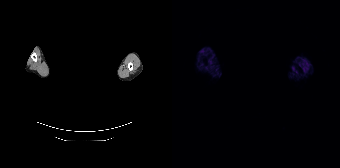
Any black rectangle over the head is a privacy mask, not anatomy. Paired axial CT (left) and PSMA PET (right), [68Ga]Ga-PSMA-11 tracer. No tumor lesions annotated on this slice.